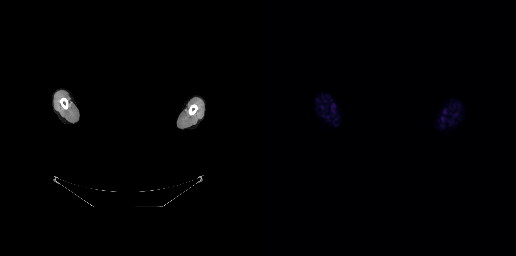
Findings: Negative for PSMA-avid disease on this slice.
- the head region is masked for de-identification
- Paired axial CT (left) and PSMA PET (right), [18F]PSMA-1007 tracer
- acquired on GE Discovery 690
- PET matrix 256×256, 2.7 mm in-plane voxel size